Privacy masking over the head, with the pixels inside a rectangle set to black. Left: CT. Right: PSMA PET, same axial level, 68Ga tracer. Acquired on Siemens Biograph mCT Flow 20. Slice position z = -475 mm.
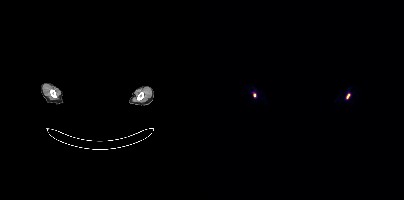
Coordinates are pixels of the whole 404×200 image, on the PET (right) panel. PSMA-avid tumor lesion bounding boxes:
| # | x0 | y0 | x1 | y1 |
|---|---|---|---|---|
| 1 | 346 | 94 | 349 | 98 |
Small PSMA-avid focus (2 to 4 PET voxels across) near (center x, center y): (254, 95).